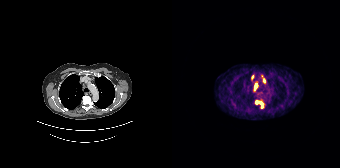
Coordinates are pixels of the whole 340×168 image, on the PET (right) panel. (showing 4 of 5 foci) PSMA-avid tumor lesion bounding boxes (x1, y1, x2, y2): x1=255 y1=100 x2=263 y2=108; x1=254 y1=83 x2=258 y2=89; x1=263 y1=78 x2=265 y2=82. Small PSMA-avid focus (2 to 4 PET voxels across) near (center x, center y): (252, 77).